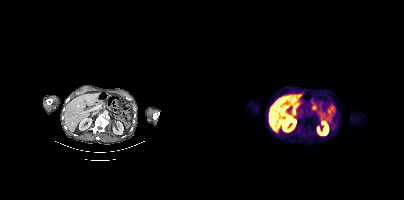
modality: PSMA PET/CT | tracer: 18F | view: axial | PET matrix: 200×200
Negative for PSMA-avid disease on this slice.